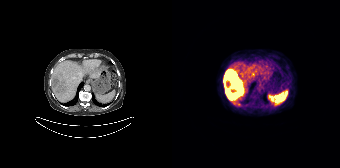
Coordinates are pixels of the whole 340×168 image, on the PET (right) panel. PSMA-avid tumor lesion bounding box (x0, y0)-(x1, y1): (223, 70)-(243, 100).